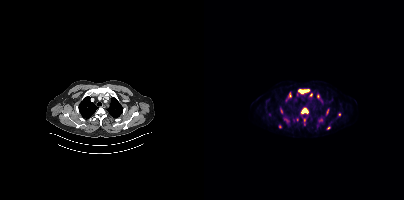
- Left: CT. Right: PSMA PET, same axial level, 18F-PSMA tracer
- slice position z = -962 mm
- PET matrix 200×200, 4.1 mm in-plane voxel size
Findings: Coordinates are pixels of the whole 404×200 image, on the PET (right) panel. (showing 8 of 11 foci) PSMA-avid tumor lesion bounding boxes (x0, y0)-(x1, y1): (299, 89)-(309, 93) | (301, 108)-(307, 113) | (303, 118)-(305, 125) | (289, 93)-(291, 97) | (327, 109)-(328, 113). Small PSMA-avid foci (2 to 4 PET voxels across) near (center x, center y): (318, 96) | (328, 128) | (281, 111).